Technique: Left: CT. Right: PSMA PET, same axial level, 18F tracer. slice 46 of 385. PET matrix 200×200, 4.1 mm in-plane voxel size.
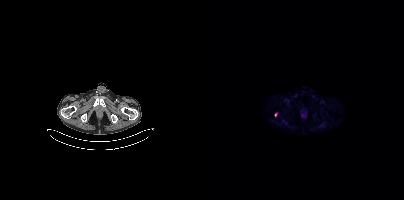
Findings: Coordinates are pixels of the whole 404×200 image, on the PET (right) panel. Small PSMA-avid focus (2 to 4 PET voxels across) near (center x, center y): (275, 114).